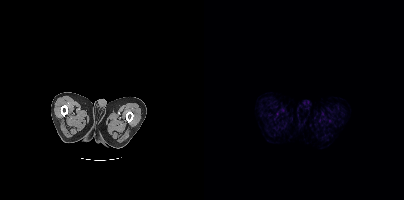
Findings: No tumor lesions annotated on this slice.
Technique: Two-panel axial: CT | PSMA PET, 18F-PSMA tracer. slice 12 of 431.